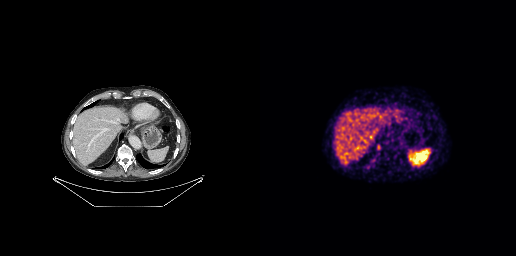
Coordinates are pixels of the whole 516×256 image, on the PET (right) panel. PSMA-avid tumor lesion bounding box (x0,y0,x1,y1): [377,145,379,149].
modality: PSMA PET/CT | tracer: [68Ga]Ga-PSMA-11 | view: axial